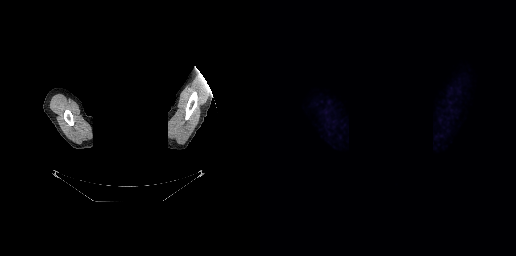
{"modality":"PSMA PET/CT","view":"axial","tracer":"18F-PSMA","image_size":[516,256],"boxes_on":"pet_panel","coord_format":"x0,y0,x1,y1","psma_avid_lesions":false,"de-identification":"face masked with black rectangle"}